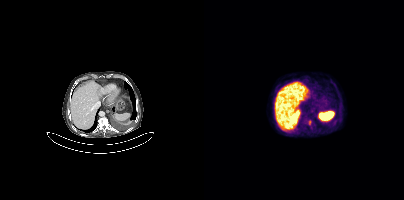
Coordinates are pixels of the whole 404×200 image, on the PET (right) panel. Small PSMA-avid focus (2 to 4 PET voxels across) near (center x, center y): (309, 122). Left: CT. Right: PSMA PET, same axial level, [18F]PSMA-1007 tracer. Acquired on Siemens Biograph mCT Flow 20.